Technique: Two-panel axial: CT | PSMA PET, 18F-PSMA tracer. slice position z = -690 mm. PET matrix 256×256, 2.7 mm in-plane voxel size.
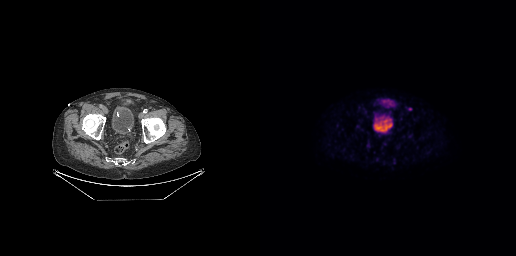
Findings: No tumor lesions annotated on this slice.